Two-panel axial: CT | PSMA PET, 18F-PSMA tracer.
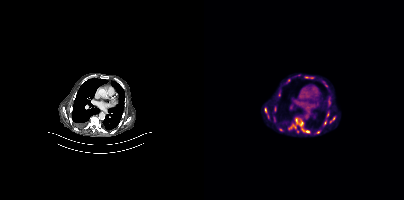
Coordinates are pixels of the whole 404×200 image, on the PET (right) panel. (showing 11 of 13 foci) PSMA-avid tumor lesion bounding boxes (x0,y0,x1,y1): [290,118,304,130] [264,107,269,118] [274,106,276,111] [330,117,335,122]. Small PSMA-avid foci (2 to 4 PET voxels across) near (center x, center y): (329, 97) (307, 131) (325, 122) (327, 114) (274, 118) (279, 129) (297, 130).